- Left: CT. Right: PSMA PET, same axial level, 18F tracer
- PET matrix 200×200, 4.1 mm in-plane voxel size
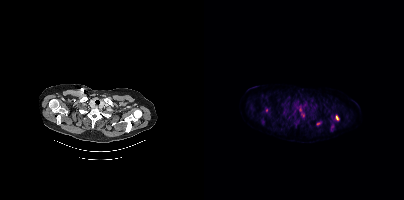
Findings: Coordinates are pixels of the whole 404×200 image, on the PET (right) panel. PSMA-avid tumor lesion bounding boxes (x1, y1, x2, y2): x1=299 y1=108 x2=304 y2=117 / x1=335 y1=115 x2=338 y2=120. Small PSMA-avid foci (2 to 4 PET voxels across) near (center x, center y): (318, 123) / (266, 110).